- Two-panel axial: CT | PSMA PET, 18F-PSMA tracer
- acquired on GE Discovery 690
- slice 127 of 299
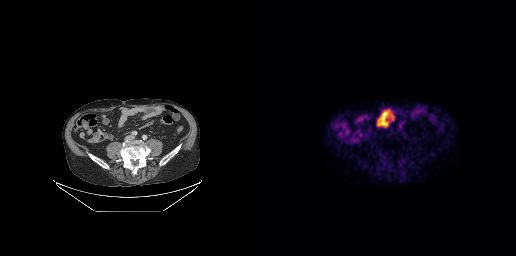
Findings: No PSMA-avid tumor lesions on this slice.